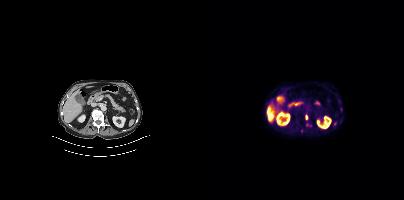
Coordinates are pixels of the whole 404×200 image, on the PET (right) panel. (showing 1 of 3 foci) Small PSMA-avid focus (2 to 4 PET voxels across) near (center x, center y): (306, 117).